Left: CT. Right: PSMA PET, same axial level, 18F-PSMA tracer.
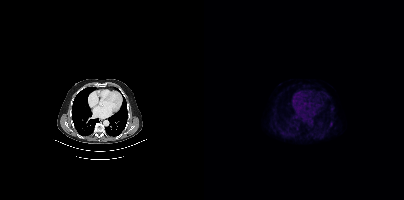
Coordinates are pixels of the whole 404×200 image, on the PET (right) panel. Small PSMA-avid focus (2 to 4 PET voxels across) near (center x, center y): (331, 123).